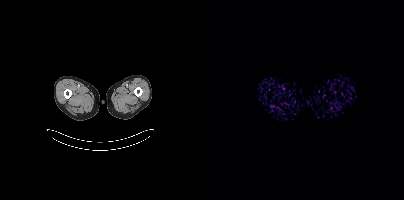
{"modality":"PSMA PET/CT","view":"axial","tracer":"68Ga-PSMA","image_size":[404,200],"boxes_on":"pet_panel","coord_format":"x0,y0,x1,y1","psma_avid_lesions":false}